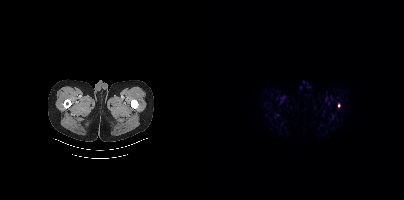
Technique: Two-panel axial: CT | PSMA PET, [18F]PSMA-1007 tracer. slice 11 of 444.
Findings: Coordinates are pixels of the whole 404×200 image, on the PET (right) panel. PSMA-avid tumor lesion bounding box (x0, y0)-(x1, y1): (338, 103)-(340, 107).